modality: PSMA PET/CT | tracer: [68Ga]Ga-PSMA-11 | view: axial
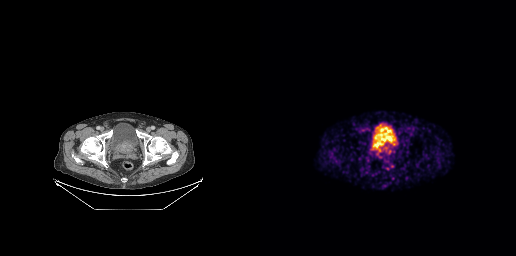
Coordinates are pixels of the whole 516×256 image, on the PET (right) panel. (showing 1 of 3 foci) PSMA-avid tumor lesion bounding box (x0,y0,x1,y1): [370,138,396,155].